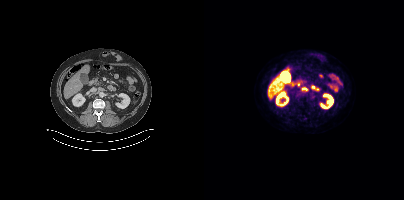
Negative for PSMA-avid disease on this slice.